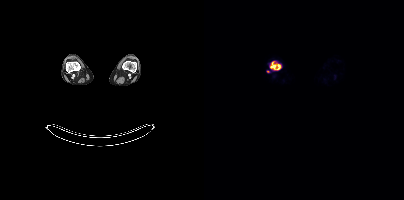
Findings: Coordinates are pixels of the whole 404×200 image, on the PET (right) panel. PSMA-avid tumor lesion bounding box (x1, y1, x2, y2): x1=270 y1=61 x2=280 y2=69. Small PSMA-avid focus (2 to 4 PET voxels across) near (center x, center y): (267, 71).
Technique: Two-panel axial: CT | PSMA PET, 18F tracer. slice 311 of 963. PET matrix 200×200, 4.1 mm in-plane voxel size.